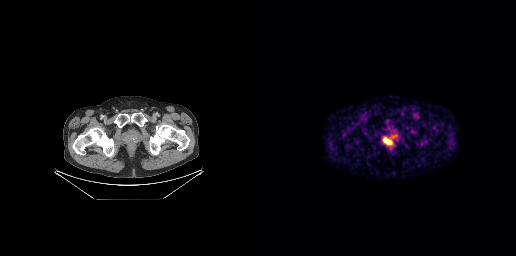
Coordinates are pixels of the whole 516×256 image, on the PET (right) panel. PSMA-avid tumor lesion bounding boxes:
| # | x0 | y0 | x1 | y1 |
|---|---|---|---|---|
| 1 | 383 | 137 | 391 | 144 |
Two-panel axial: CT | PSMA PET, 68Ga tracer. Slice position z = -894 mm.